Head region blanked for anonymization (face removed).
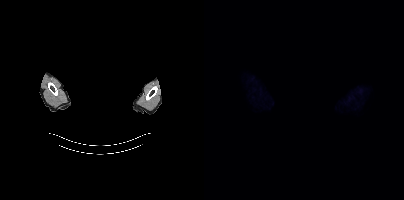
No tumor lesions annotated on this slice.